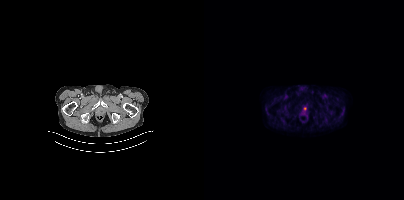
Coordinates are pixels of the whole 404×200 image, on the PET (right) panel. Small PSMA-avid focus (2 to 4 PET voxels across) near (center x, center y): (304, 108).